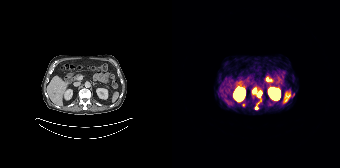
Left: CT. Right: PSMA PET, same axial level, [68Ga]Ga-PSMA-11 tracer. Slice position z = -669 mm. Coordinates are pixels of the whole 340×168 image, on the PET (right) panel. Small PSMA-avid foci (2 to 4 PET voxels across) near (center x, center y): (260, 92) | (256, 108) | (254, 91).